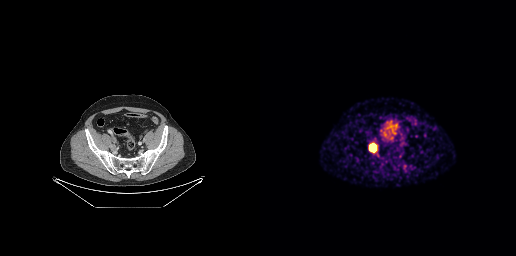
{"modality":"PSMA PET/CT","view":"axial","tracer":"[68Ga]Ga-PSMA-11","image_size":[516,256],"boxes_on":"pet_panel","coord_format":"x0,y0,x1,y1","lesion_bboxes":[[369,143,377,152]]}